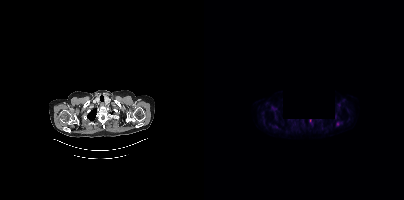
A region was redacted for de-identification by setting it to black. Left: CT. Right: PSMA PET, same axial level, [18F]PSMA-1007 tracer. Acquired on Siemens Biograph mCT Flow 20. Slice 341 of 401. PET matrix 200×200, 4.1 mm in-plane voxel size. Only PSMA-avid lesion pieces thinner than 2 PET voxels on this slice (not listed).